Privacy masking over the head, with the pixels inside a rectangle set to black.
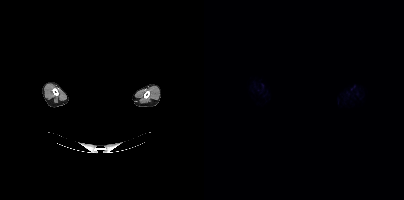
This slice has no annotated PSMA-avid lesion.